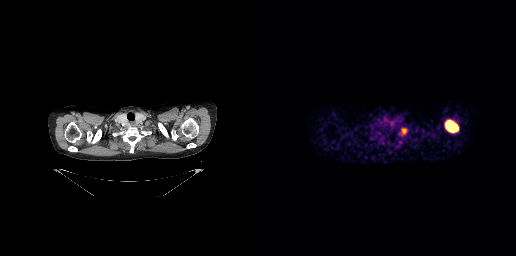
Left: CT. Right: PSMA PET, same axial level, 68Ga tracer. Acquired on GE Discovery 690.
Coordinates are pixels of the whole 516×256 image, on the PET (right) panel. PSMA-avid tumor lesion bounding boxes:
| # | x0 | y0 | x1 | y1 |
|---|---|---|---|---|
| 1 | 445 | 119 | 458 | 132 |
| 2 | 402 | 128 | 406 | 133 |